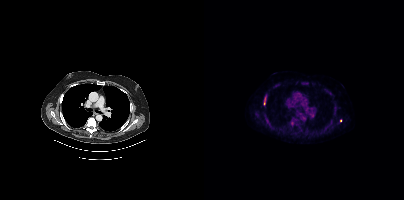
Left: CT. Right: PSMA PET, same axial level, 18F-PSMA tracer. Acquired on Siemens Biograph mCT Flow 20. PET matrix 200×200, 4.1 mm in-plane voxel size.
Coordinates are pixels of the whole 404×200 image, on the PET (right) panel. PSMA-avid tumor lesion bounding boxes:
| # | x0 | y0 | x1 | y1 |
|---|---|---|---|---|
| 1 | 264 | 114 | 270 | 124 |
| 2 | 290 | 120 | 294 | 126 |
| 3 | 264 | 97 | 265 | 105 |
Small PSMA-avid focus (2 to 4 PET voxels across) near (center x, center y): (340, 120).